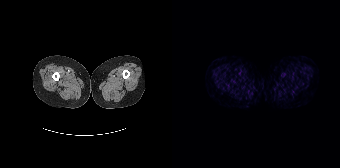
Findings: Negative for PSMA-avid disease on this slice.
Technique: Left: CT. Right: PSMA PET, same axial level, [68Ga]Ga-PSMA-11 tracer. slice 22 of 195. PET matrix 168×168, 4.1 mm in-plane voxel size.